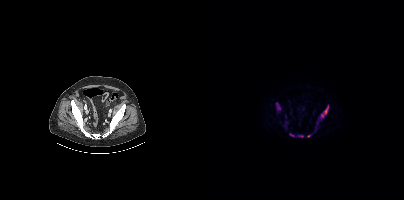
Coordinates are pixels of the whole 404×200 image, on the PET (right) panel. (showing 5 of 7 foci) PSMA-avid tumor lesion bounding boxes (x0,y0,x1,y1): [317,104,329,124] [276,102,280,110] [297,135,303,137] [289,133,294,136] [307,134,311,137].